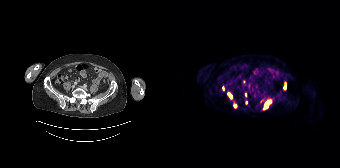
Coordinates are pixels of the whole 340×168 image, on the PET (right) panel. (showing 6 of 7 foci) PSMA-avid tumor lesion bounding boxes (x1, y1, x2, y2): x1=263 y1=100 x2=271 y2=109 / x1=284 y1=83 x2=286 y2=89 / x1=228 y1=93 x2=231 y2=97. Small PSMA-avid foci (2 to 4 PET voxels across) near (center x, center y): (246, 102) / (234, 106) / (245, 94).